Technique: Two-panel axial: CT | PSMA PET, 18F tracer. slice position z = -924 mm.
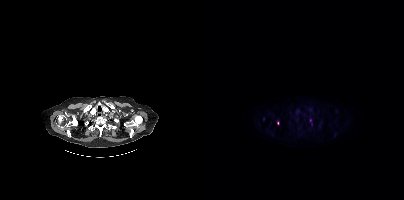
Findings: Coordinates are pixels of the whole 404×200 image, on the PET (right) panel. PSMA-avid tumor lesion bounding box (x0,y0,x1,y1): [309,119,312,125]. Small PSMA-avid focus (2 to 4 PET voxels across) near (center x, center y): (278, 122).